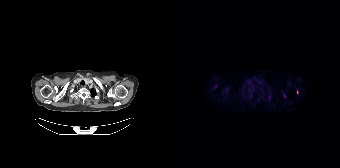
Coordinates are pixels of the whole 340×168 image, on the PET (right) panel. (showing 1 of 2 foci) Small PSMA-avid focus (2 to 4 PET voxels across) near (center x, center y): (215, 86).